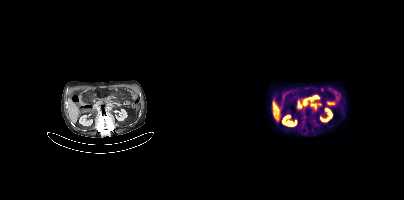
Coordinates are pixels of the whole 404×200 image, on the PET (right) panel. PSMA-avid tumor lesion bounding box (x0, y0)-(x1, y1): (303, 95)-(319, 105).